Left: CT. Right: PSMA PET, same axial level, [18F]PSMA-1007 tracer.
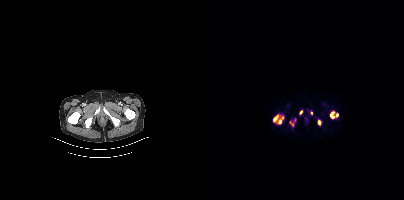
Coordinates are pixels of the whole 404×200 image, on the PET (right) panel. PSMA-avid tumor lesion bounding boxes (partial; 1 more focus not listed):
| # | x0 | y0 | x1 | y1 |
|---|---|---|---|---|
| 1 | 330 | 111 | 338 | 118 |
| 2 | 273 | 115 | 278 | 121 |
| 3 | 318 | 120 | 321 | 124 |
| 4 | 278 | 119 | 281 | 123 |
| 5 | 290 | 121 | 293 | 126 |
Small PSMA-avid foci (2 to 4 PET voxels across) near (center x, center y): (301, 112); (311, 113); (282, 117).